Paired axial CT (left) and PSMA PET (right), 18F tracer.
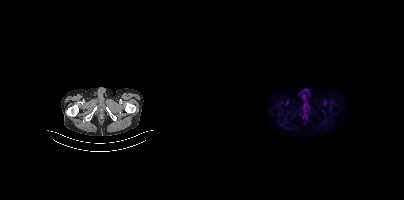
No tumor lesions annotated on this slice.